Two-panel axial: CT | PSMA PET, 68Ga tracer.
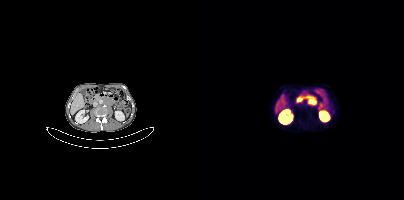
Coordinates are pixels of the whole 404×200 image, on the PET (right) panel. PSMA-avid tumor lesion bounding boxes:
| # | x0 | y0 | x1 | y1 |
|---|---|---|---|---|
| 1 | 304 | 95 | 316 | 105 |